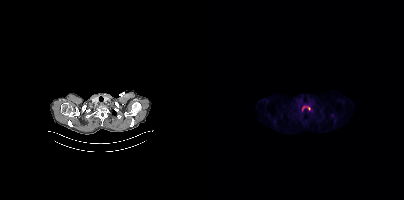
Technique: Left: CT. Right: PSMA PET, same axial level, 18F tracer. acquired on Siemens Biograph mCT Flow 20. slice position z = 506 mm. PET matrix 200×200, 4.1 mm in-plane voxel size.
Findings: Coordinates are pixels of the whole 404×200 image, on the PET (right) panel. PSMA-avid tumor lesion bounding box (x1, y1, x2, y2): x1=302 y1=106 x2=310 y2=110.